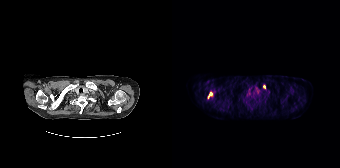
{"modality":"PSMA PET/CT","view":"axial","tracer":"18F-PSMA","image_size":[340,168],"boxes_on":"pet_panel","coord_format":"x0,y0,x1,y1","lesion_bboxes":[[208,92,212,98]],"small_foci_centers":[[264,86]]}